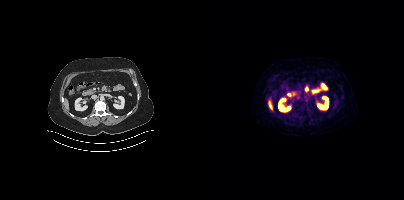
This slice has no annotated PSMA-avid lesion.
modality: PSMA PET/CT | tracer: 18F-PSMA | view: axial